- Paired axial CT (left) and PSMA PET (right), 18F-PSMA tracer
- slice 285 of 427
- PET matrix 200×200, 4.1 mm in-plane voxel size
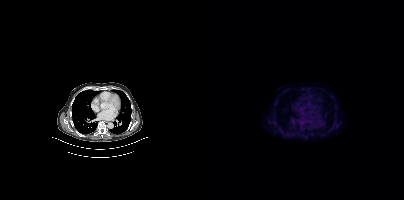
Findings: Coordinates are pixels of the whole 404×200 image, on the PET (right) panel. Small PSMA-avid focus (2 to 4 PET voxels across) near (center x, center y): (275, 103).